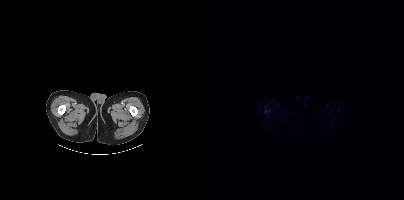
Findings: Coordinates are pixels of the whole 404×200 image, on the PET (right) panel. Small PSMA-avid focus (2 to 4 PET voxels across) near (center x, center y): (265, 111).
- Paired axial CT (left) and PSMA PET (right), 18F tracer
- slice 89 of 508
- PET matrix 200×200, 4.1 mm in-plane voxel size